modality: PSMA PET/CT | tracer: [18F]PSMA-1007 | view: axial | PET matrix: 200×200
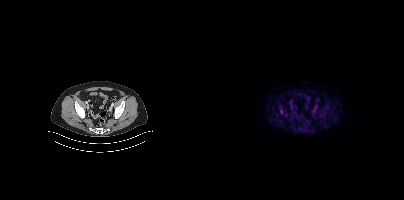
Coordinates are pixels of the whole 404×200 image, on the PET (right) panel. Small PSMA-avid foci (2 to 4 PET voxels across) near (center x, center y): (291, 105) | (280, 110).